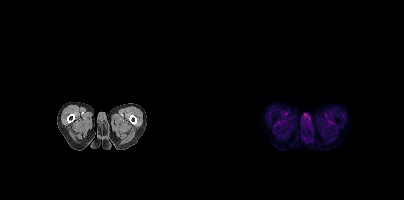
Negative for PSMA-avid disease on this slice.